Two-panel axial: CT | PSMA PET, [18F]PSMA-1007 tracer. Slice 123 of 195. PET matrix 168×168, 4.1 mm in-plane voxel size.
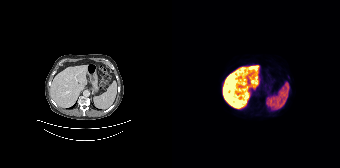
This slice has no annotated PSMA-avid lesion.